Paired axial CT (left) and PSMA PET (right), 18F-PSMA tracer. Slice position z = -696 mm. PET matrix 200×200, 4.1 mm in-plane voxel size.
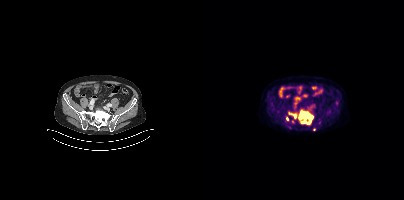
Coordinates are pixels of the whole 404×200 image, on the PET (right) panel. (showing 5 of 6 foci) PSMA-avid tumor lesion bounding boxes (x1, y1, x2, y2): x1=298 y1=111 x2=314 y2=125 / x1=288 y1=112 x2=296 y2=118. Small PSMA-avid foci (2 to 4 PET voxels across) near (center x, center y): (287, 118) / (314, 129) / (292, 121).